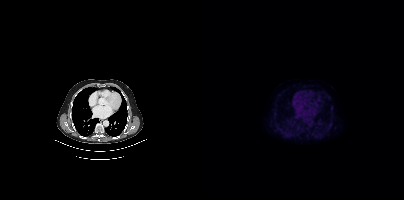
Findings: Coordinates are pixels of the whole 404×200 image, on the PET (right) panel. Small PSMA-avid focus (2 to 4 PET voxels across) near (center x, center y): (330, 123).
Technique: Paired axial CT (left) and PSMA PET (right), 18F-PSMA tracer. slice 271 of 405.